Technique: Paired axial CT (left) and PSMA PET (right), 18F tracer. acquired on Siemens Biograph mCT Flow 20. PET matrix 200×200, 4.1 mm in-plane voxel size.
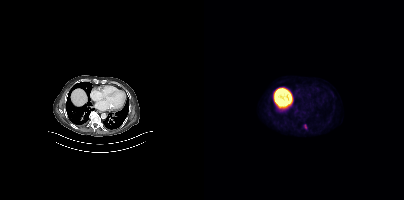
Findings: Coordinates are pixels of the whole 404×200 image, on the PET (right) panel. PSMA-avid tumor lesion bounding box (x0,y0,x1,y1): [304,124,306,128].